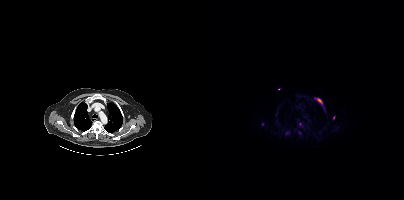
modality: PSMA PET/CT | tracer: 18F-PSMA | view: axial | PET matrix: 200×200
Coordinates are pixels of the whole 404×200 image, on the PET (right) panel. (showing 2 of 5 foci) PSMA-avid tumor lesion bounding box (x1, y1, x2, y2): x1=317 y1=98 x2=322 y2=103. Small PSMA-avid focus (2 to 4 PET voxels across) near (center x, center y): (333, 117).